Two-panel axial: CT | PSMA PET, 18F tracer. Acquired on Siemens Biograph mCT Flow 20. Slice position z = -1554 mm.
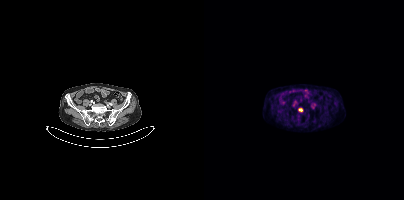
Coordinates are pixels of the whole 404×200 image, on the PET (right) panel. Small PSMA-avid focus (2 to 4 PET voxels across) near (center x, center y): (300, 109).